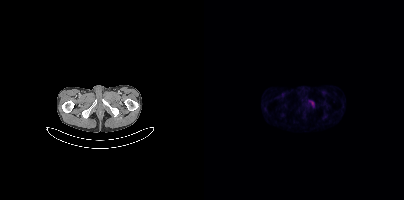
- Left: CT. Right: PSMA PET, same axial level, 68Ga tracer
- acquired on Siemens Biograph mCT Flow 20
- slice 34 of 409
Findings: Coordinates are pixels of the whole 404×200 image, on the PET (right) panel. PSMA-avid tumor lesion bounding box (x0,y0,x1,y1): [309,100,314,107].